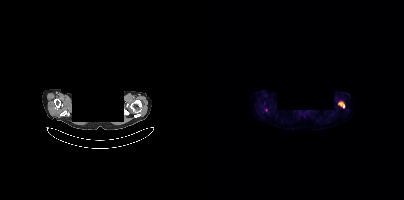
A rectangle over the head was blacked out to remove identifiable facial features. Left: CT. Right: PSMA PET, same axial level, [18F]PSMA-1007 tracer. Acquired on Siemens Biograph mCT Flow 20. PET matrix 200×200, 4.1 mm in-plane voxel size.
Coordinates are pixels of the whole 404×200 image, on the PET (right) panel. PSMA-avid tumor lesion bounding boxes:
| # | x0 | y0 | x1 | y1 |
|---|---|---|---|---|
| 1 | 338 | 101 | 344 | 107 |